Left: CT. Right: PSMA PET, same axial level, 68Ga-PSMA tracer. Acquired on Siemens Biograph 64-4R TruePoint. Slice position z = -1557 mm.
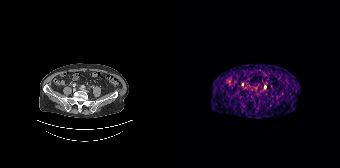
This slice has no annotated PSMA-avid lesion.